modality: PSMA PET/CT | tracer: 18F-PSMA | view: axial | PET matrix: 256×256
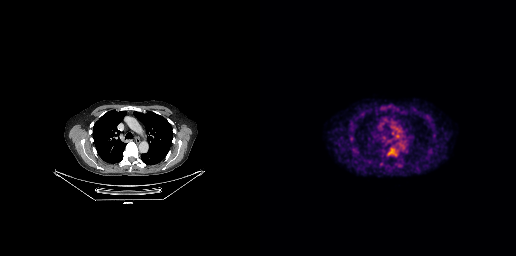
Coordinates are pixels of the whole 516×256 image, on the PET (right) panel. Small PSMA-avid focus (2 to 4 PET voxels across) near (center x, center y): (397, 135).